Left: CT. Right: PSMA PET, same axial level, 18F-PSMA tracer. Slice position z = -1022 mm. PET matrix 200×200, 4.1 mm in-plane voxel size.
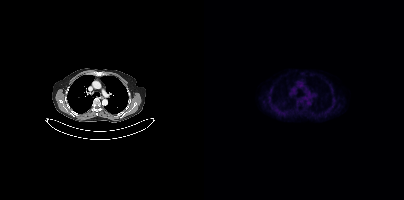
Only PSMA-avid lesion pieces thinner than 2 PET voxels on this slice (not listed).